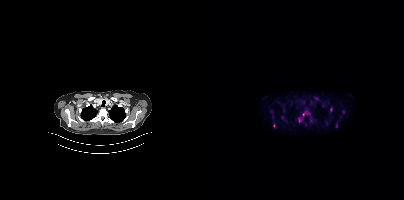
Coordinates are pixels of the whole 404×200 image, on the PET (right) panel. (showing 5 of 7 foci) PSMA-avid tumor lesion bounding box (x1, y1, x2, y2): x1=330 y1=107 x2=332 y2=111. Small PSMA-avid foci (2 to 4 PET voxels across) near (center x, center y): (273, 125) | (303, 114) | (336, 126) | (343, 111).
modality: PSMA PET/CT | tracer: [18F]PSMA-1007 | view: axial